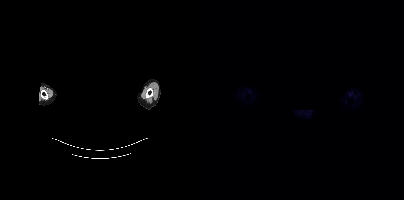
{"modality":"PSMA PET/CT","view":"axial","tracer":"68Ga-PSMA","image_size":[404,200],"boxes_on":"pet_panel","coord_format":"x0,y0,x1,y1","de-identification":"rectangular block over head set to black","psma_avid_lesions":false}